modality: PSMA PET/CT | tracer: 18F-PSMA | view: axial | PET matrix: 200×200
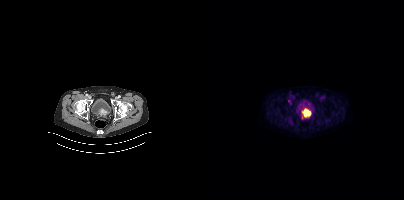
Coordinates are pixels of the whole 404×200 image, on the PET (right) panel. PSMA-avid tumor lesion bounding box (x0,y0,x1,y1): [302,109,310,118].